Two-panel axial: CT | PSMA PET, [18F]PSMA-1007 tracer. Acquired on Siemens Biograph mCT Flow 20. PET matrix 200×200, 4.1 mm in-plane voxel size.
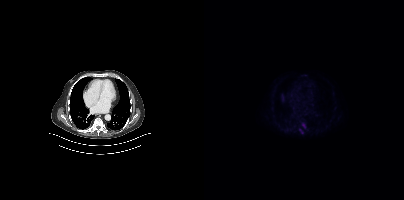
Coordinates are pixels of the whole 404×200 image, on the PET (right) panel. PSMA-avid tumor lesion bounding boxes:
| # | x0 | y0 | x1 | y1 |
|---|---|---|---|---|
| 1 | 298 | 128 | 304 | 134 |
| 2 | 301 | 122 | 306 | 128 |